modality: PSMA PET/CT | tracer: [68Ga]Ga-PSMA-11 | view: axial | PET matrix: 200×200
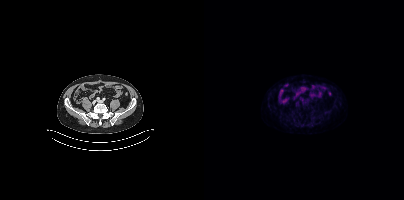
No tumor lesions annotated on this slice.